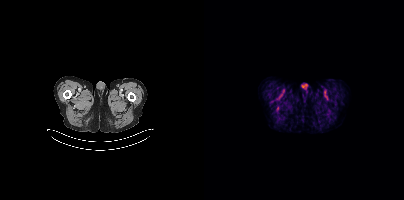
{"modality":"PSMA PET/CT","view":"axial","tracer":"18F-PSMA","image_size":[404,200],"boxes_on":"pet_panel","coord_format":"x0,y0,x1,y1","psma_avid_lesions":false}